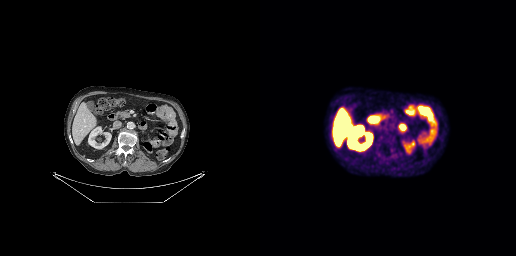
Paired axial CT (left) and PSMA PET (right), 18F tracer. Acquired on GE Discovery 690. No tumor lesions annotated on this slice.